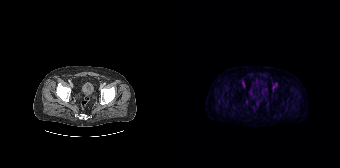
This slice has no annotated PSMA-avid lesion.